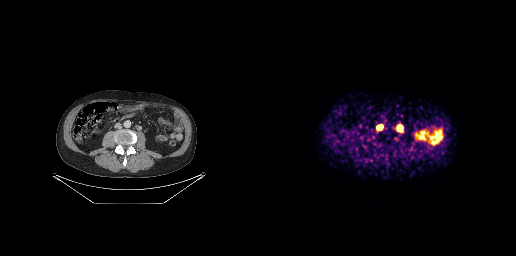
Findings: Coordinates are pixels of the whole 516×256 image, on the PET (right) panel. Small PSMA-avid foci (2 to 4 PET voxels across) near (center x, center y): (379, 127) / (400, 127) / (393, 127).
- Left: CT. Right: PSMA PET, same axial level, 68Ga-PSMA tracer
- acquired on GE Discovery 690
- PET matrix 256×256, 2.7 mm in-plane voxel size